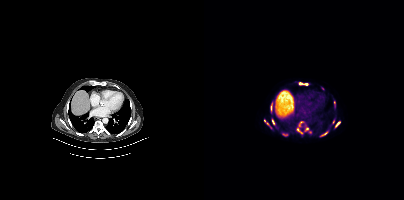
Technique: Left: CT. Right: PSMA PET, same axial level, [18F]PSMA-1007 tracer. acquired on Siemens Biograph mCT Flow 20.
Findings: Coordinates are pixels of the whole 404×200 image, on the PET (right) panel. (showing 10 of 14 foci) PSMA-avid tumor lesion bounding boxes (x0, y0)-(x1, y1): (335, 121)-(340, 127) | (321, 132)-(327, 135) | (271, 103)-(272, 108). Small PSMA-avid foci (2 to 4 PET voxels across) near (center x, center y): (300, 83) | (273, 121) | (298, 129) | (307, 128) | (333, 121) | (301, 132) | (264, 120).